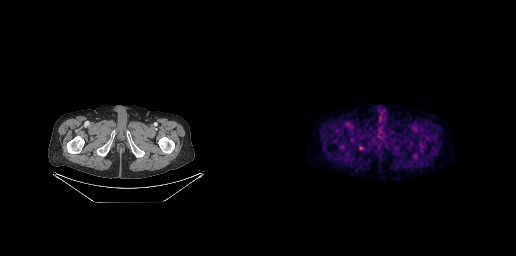
Coordinates are pixels of the whole 516×256 image, on the PET (right) panel. Small PSMA-avid focus (2 to 4 PET voxels across) near (center x, center y): (360, 147).